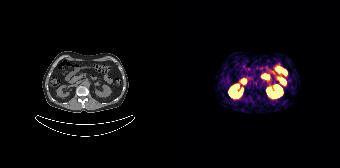
{"image_size":[340,168],"boxes_on":"pet_panel","coord_format":"x0,y0,x1,y1","psma_avid_lesions":false,"modality":"PSMA PET/CT","view":"axial","tracer":"68Ga-PSMA"}